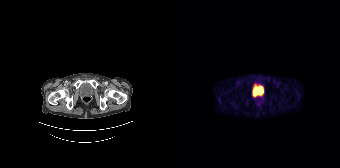
Findings: No PSMA-avid tumor lesions on this slice.
- Paired axial CT (left) and PSMA PET (right), [68Ga]Ga-PSMA-11 tracer
- acquired on Siemens Biograph 64-4R TruePoint
- PET matrix 168×168, 4.1 mm in-plane voxel size